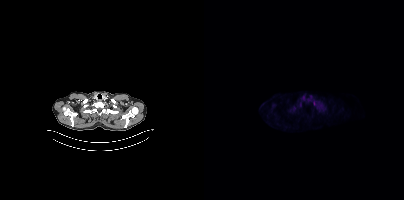
Negative for PSMA-avid disease on this slice.